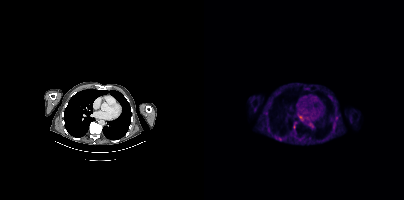
{"modality":"PSMA PET/CT","view":"axial","tracer":"18F-PSMA","image_size":[404,200],"boxes_on":"pet_panel","coord_format":"x0,y0,x1,y1","partial":true,"lesion_bboxes":[],"small_foci_centers":[[336,118]]}